Left: CT. Right: PSMA PET, same axial level, [18F]PSMA-1007 tracer. PET matrix 200×200, 4.1 mm in-plane voxel size.
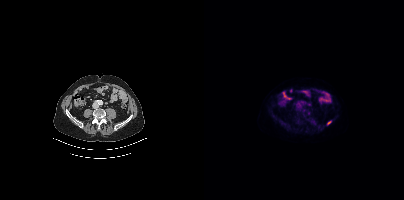
Coordinates are pixels of the whole 404×200 image, on the PET (right) panel. PSMA-avid tumor lesion bounding box (x0, y0)-(x1, y1): (327, 121)-(331, 124).